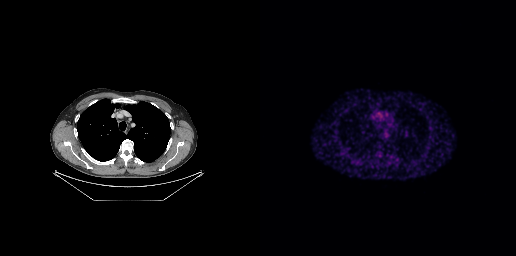
No tumor lesions annotated on this slice.